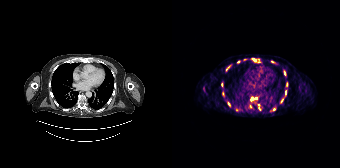
Paired axial CT (left) and PSMA PET (right), 68Ga tracer. Acquired on Siemens Biograph 64-4R TruePoint.
Coordinates are pixels of the whole 340×168 image, on the PET (right) panel. PSMA-avid tumor lesion bounding boxes (partial; 6 more foci not listed):
| # | x0 | y0 | x1 | y1 |
|---|---|---|---|---|
| 1 | 222 | 91 | 224 | 96 |
| 2 | 226 | 65 | 230 | 70 |
| 3 | 284 | 71 | 285 | 75 |
| 4 | 281 | 98 | 283 | 102 |
Small PSMA-avid foci (2 to 4 PET voxels across) near (center x, center y): (252, 98); (250, 106); (237, 109); (253, 59); (238, 62); (272, 61); (228, 103); (274, 109); (245, 59); (285, 92); (256, 98).